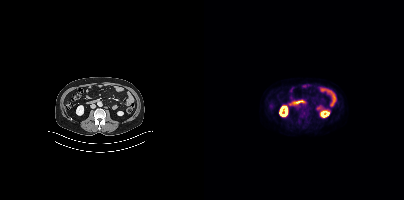
Negative for PSMA-avid disease on this slice.